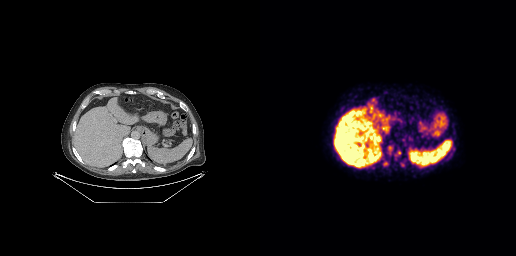
Coordinates are pixels of the whole 516×256 image, on the PET (right) panel. (showing 1 of 3 foci) Small PSMA-avid focus (2 to 4 PET voxels across) near (center x, center y): (399, 152). Paired axial CT (left) and PSMA PET (right), 18F-PSMA tracer. PET matrix 256×256, 2.7 mm in-plane voxel size.